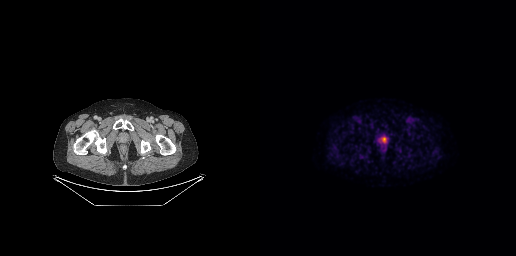
{"image_size":[516,256],"boxes_on":"pet_panel","coord_format":"x0,y0,x1,y1","lesion_bboxes":[[381,137,386,142]],"modality":"PSMA PET/CT","view":"axial","tracer":"18F-PSMA"}